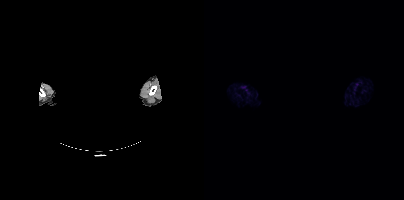
- the head region is masked for de-identification
- Left: CT. Right: PSMA PET, same axial level, [18F]PSMA-1007 tracer
- acquired on Siemens Biograph mCT Flow 20
- slice position z = -139 mm
Findings: Negative for PSMA-avid disease on this slice.